Two-panel axial: CT | PSMA PET, 68Ga-PSMA tracer. Acquired on Siemens Biograph 64-4R TruePoint. Slice position z = -1518 mm.
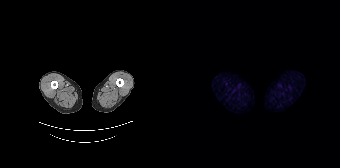
This slice has no annotated PSMA-avid lesion.